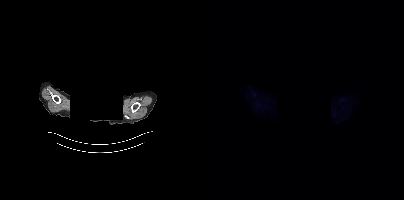
Two-panel axial: CT | PSMA PET, [18F]PSMA-1007 tracer. Acquired on Siemens Biograph mCT Flow 20. Slice 332 of 383. PET matrix 200×200, 4.1 mm in-plane voxel size. The head region is masked for de-identification. No PSMA-avid tumor lesions on this slice.